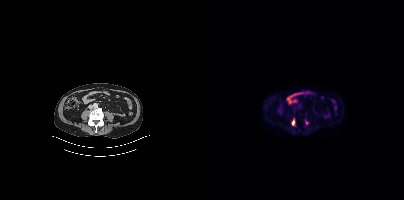
Coordinates are pixels of the whole 404×200 image, on the PET (right) panel. Small PSMA-avid focus (2 to 4 PET voxels across) near (center x, center y): (293, 122).